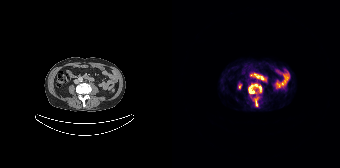
Paired axial CT (left) and PSMA PET (right), 68Ga tracer. Acquired on Siemens Biograph 64-4R TruePoint. PET matrix 168×168, 4.1 mm in-plane voxel size. Coordinates are pixels of the whole 340×168 image, on the PET (right) panel. PSMA-avid tumor lesion bounding box (x0,y0,x1,y1): [249,85,254,93]. Small PSMA-avid foci (2 to 4 PET voxels across) near (center x, center y): (260, 87) (256, 103) (255, 85).